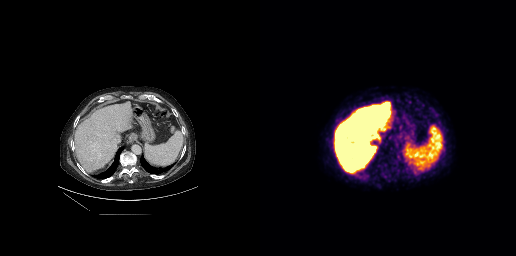
Coordinates are pixels of the whole 516×256 image, on the PET (right) panel. (showing 1 of 2 foci) PSMA-avid tumor lesion bounding box (x0,y0,x1,y1): [335,117,340,123]. Left: CT. Right: PSMA PET, same axial level, 18F-PSMA tracer. Acquired on GE Discovery 690.